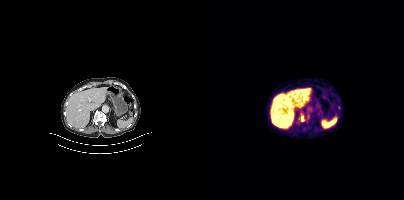
{"modality":"PSMA PET/CT","view":"axial","tracer":"18F-PSMA","image_size":[404,200],"boxes_on":"pet_panel","coord_format":"x0,y0,x1,y1","lesion_bboxes":[[301,116,303,121]]}